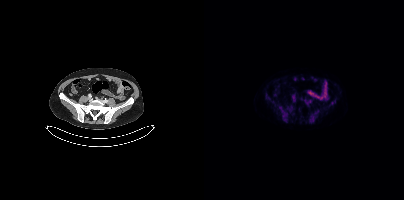
- Paired axial CT (left) and PSMA PET (right), 18F tracer
- slice position z = -1429 mm
Findings: Coordinates are pixels of the whole 404×200 image, on the PET (right) panel. (showing 1 of 2 foci) Small PSMA-avid focus (2 to 4 PET voxels across) near (center x, center y): (286, 115).